Paired axial CT (left) and PSMA PET (right), [18F]PSMA-1007 tracer. PET matrix 200×200, 4.1 mm in-plane voxel size.
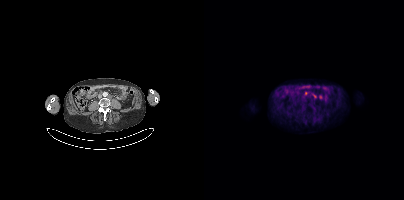
Coordinates are pixels of the whole 404×200 image, on the PET (right) panel. PSMA-avid tumor lesion bounding boxes (partial; 1 more focus not listed):
| # | x0 | y0 | x1 | y1 |
|---|---|---|---|---|
| 1 | 304 | 92 | 308 | 95 |
Small PSMA-avid focus (2 to 4 PET voxels across) near (center x, center y): (314, 96).